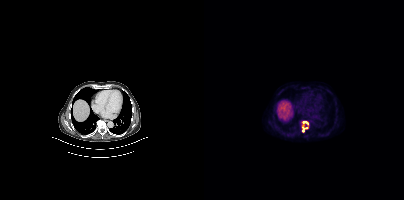
Coordinates are pixels of the whole 404×200 image, on the PET (right) panel. PSMA-avid tumor lesion bounding boxes:
| # | x0 | y0 | x1 | y1 |
|---|---|---|---|---|
| 1 | 302 | 121 | 308 | 132 |
Paired axial CT (left) and PSMA PET (right), 18F tracer. Acquired on Siemens Biograph mCT Flow 20.